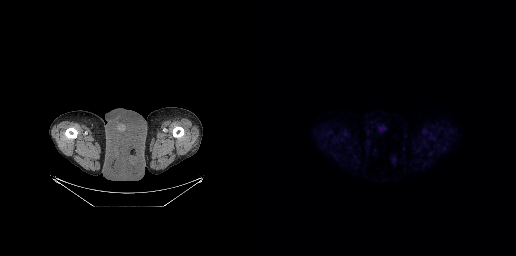
- Paired axial CT (left) and PSMA PET (right), 18F-PSMA tracer
- PET matrix 256×256, 2.7 mm in-plane voxel size
Findings: This slice has no annotated PSMA-avid lesion.